deidentification: privacy mask over head | modality: PSMA PET/CT | tracer: [18F]PSMA-1007 | view: axial | PET matrix: 200×200
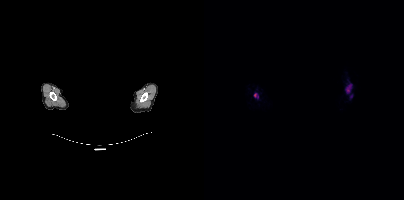
Coordinates are pixels of the whole 404×200 image, on the PET (right) panel. (showing 2 of 3 foci) PSMA-avid tumor lesion bounding boxes (x0,y0,x1,y1): [346,84,351,92], [254,93,258,97].